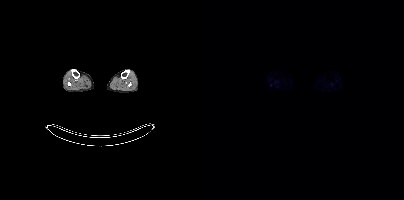
modality: PSMA PET/CT | tracer: 18F-PSMA | view: axial | PET matrix: 200×200
No PSMA-avid tumor lesions on this slice.